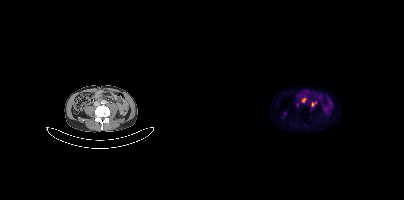
Coordinates are pixels of the whole 404×200 image, on the PET (right) panel. PSMA-avid tumor lesion bounding boxes (x1, y1, x2, y2): x1=302 y1=98 x2=305 y2=102 / x1=312 y1=102 x2=313 y2=106. Small PSMA-avid focus (2 to 4 PET voxels across) near (center x, center y): (315, 102).
modality: PSMA PET/CT | tracer: 68Ga-PSMA | view: axial | PET matrix: 200×200